Technique: Paired axial CT (left) and PSMA PET (right), 18F-PSMA tracer. slice 155 of 415. PET matrix 200×200, 4.1 mm in-plane voxel size.
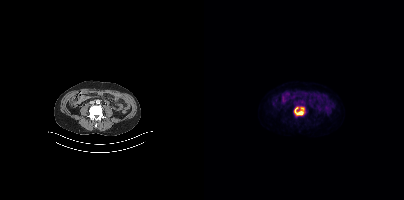
Findings: Coordinates are pixels of the whole 404×200 image, on the PET (right) panel. PSMA-avid tumor lesion bounding box (x1, y1, x2, y2): x1=294 y1=106 x2=305 y2=115.